Technique: Paired axial CT (left) and PSMA PET (right), [18F]PSMA-1007 tracer. slice position z = -476 mm. PET matrix 200×200, 4.1 mm in-plane voxel size.
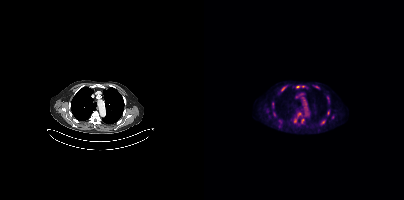
Findings: Coordinates are pixels of the whole 404×200 image, on the PET (right) panel. (showing 10 of 12 foci) PSMA-avid tumor lesion bounding boxes (x0,y0,x1,y1): [281,86,286,90], [272,102,273,107]. Small PSMA-avid foci (2 to 4 PET voxels across) near (center x, center y): (316, 87), (323, 122), (297, 86), (303, 86), (328, 113), (302, 120), (299, 113), (294, 120).